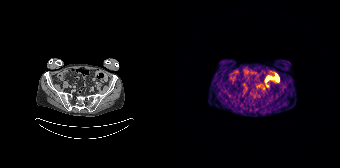
Two-panel axial: CT | PSMA PET, 68Ga-PSMA tracer. Slice position z = -595 mm. PET matrix 168×168, 4.1 mm in-plane voxel size.
Coordinates are pixels of the whole 340×168 image, on the PET (right) panel. PSMA-avid tumor lesion bounding boxes:
| # | x0 | y0 | x1 | y1 |
|---|---|---|---|---|
| 1 | 266 | 83 | 268 | 87 |